Technique: Left: CT. Right: PSMA PET, same axial level, 68Ga tracer. slice 149 of 263. PET matrix 256×256, 2.7 mm in-plane voxel size.
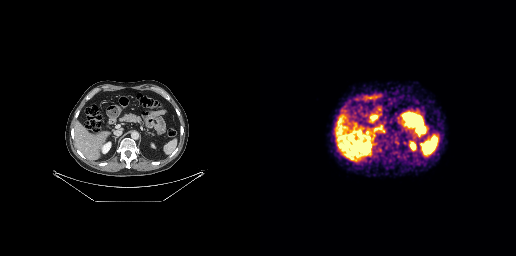
Findings: Negative for PSMA-avid disease on this slice.